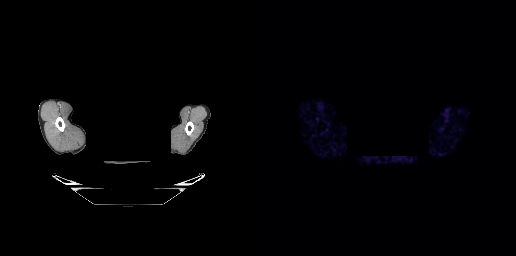
{"modality":"PSMA PET/CT","view":"axial","tracer":"68Ga-PSMA","image_size":[516,256],"boxes_on":"pet_panel","coord_format":"x0,y0,x1,y1","psma_avid_lesions":false,"redaction":"face masked with black rectangle"}